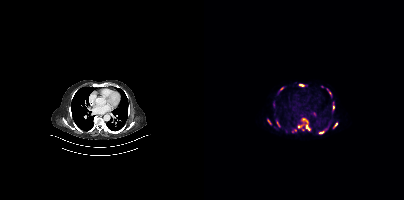
- Left: CT. Right: PSMA PET, same axial level, 68Ga tracer
- acquired on Siemens Biograph mCT Flow 20
- slice 269 of 397
Findings: Coordinates are pixels of the whole 404×200 image, on the PET (right) panel. (showing 12 of 17 foci) PSMA-avid tumor lesion bounding boxes (x1, y1, x2, y2): x1=305 y1=124 x2=309 y2=129 | x1=327 y1=88 x2=330 y2=93 | x1=267 y1=119 x2=270 y2=123 | x1=277 y1=123 x2=280 y2=127 | x1=298 y1=125 x2=302 y2=128. Small PSMA-avid foci (2 to 4 PET voxels across) near (center x, center y): (281, 88) | (301, 85) | (335, 124) | (322, 132) | (333, 107) | (273, 101) | (276, 120).